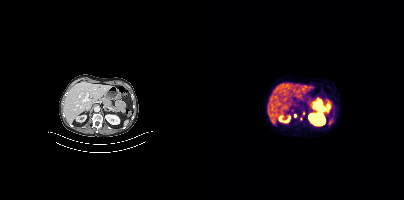
Coordinates are pixels of the whole 404×200 image, on the PET (right) panel. (showing 2 of 3 foci) Small PSMA-avid foci (2 to 4 PET voxels across) near (center x, center y): (295, 115); (303, 113).